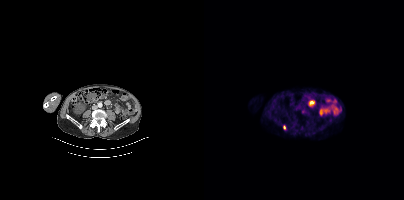
- Paired axial CT (left) and PSMA PET (right), 18F tracer
- PET matrix 200×200, 4.1 mm in-plane voxel size
Findings: Coordinates are pixels of the whole 404×200 image, on the PET (right) panel. (showing 1 of 2 foci) PSMA-avid tumor lesion bounding box (x0,y0,x1,y1): [283,125,285,129].